Paired axial CT (left) and PSMA PET (right), 18F-PSMA tracer. Slice position z = -513 mm.
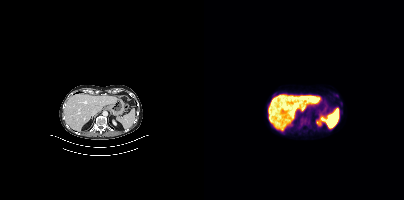
No PSMA-avid tumor lesions on this slice.